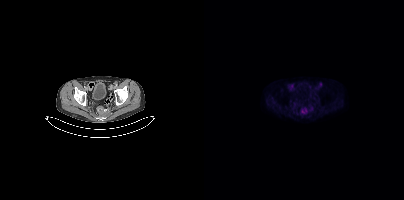
Coordinates are pixels of the whole 404×200 image, on the PET (right) panel. PSMA-avid tumor lesion bounding box (x0,y0,x1,y1): [301,108,307,113].